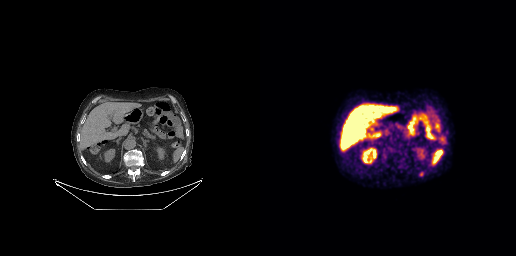
{"modality":"PSMA PET/CT","view":"axial","tracer":"18F","image_size":[516,256],"boxes_on":"pet_panel","coord_format":"x0,y0,x1,y1","lesion_bboxes":[],"small_foci_centers":[[421,173]]}